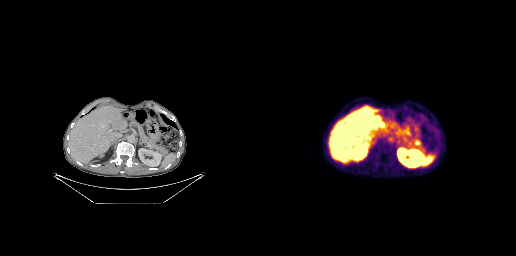
This slice has no annotated PSMA-avid lesion.